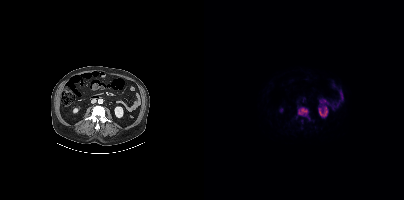
Left: CT. Right: PSMA PET, same axial level, [18F]PSMA-1007 tracer. Slice position z = -1449 mm. Coordinates are pixels of the whole 404×200 image, on the PET (right) panel. PSMA-avid tumor lesion bounding box (x0, y0)-(x1, y1): (298, 107)-(309, 119).